Technique: Left: CT. Right: PSMA PET, same axial level, [18F]PSMA-1007 tracer. acquired on Siemens Biograph mCT Flow 20. slice 319 of 407. PET matrix 200×200, 4.1 mm in-plane voxel size.
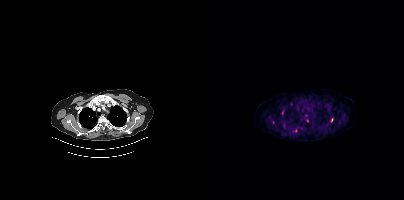
Findings: Coordinates are pixels of the whole 404×200 image, on the PET (right) panel. (showing 3 of 6 foci) PSMA-avid tumor lesion bounding box (x0, y0)-(x1, y1): (331, 118)-(333, 122). Small PSMA-avid foci (2 to 4 PET voxels across) near (center x, center y): (307, 120) | (296, 130).